Paired axial CT (left) and PSMA PET (right), 18F-PSMA tracer. Acquired on GE Discovery 690. Slice position z = -776 mm. PET matrix 256×256, 2.7 mm in-plane voxel size.
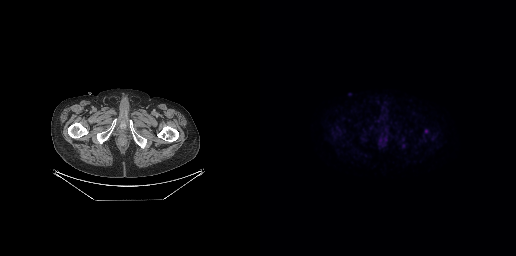
Coordinates are pixels of the whole 516×256 image, on the PET (right) panel. PSMA-avid tumor lesion bounding boxes:
| # | x0 | y0 | x1 | y1 |
|---|---|---|---|---|
| 1 | 424 | 129 | 428 | 133 |